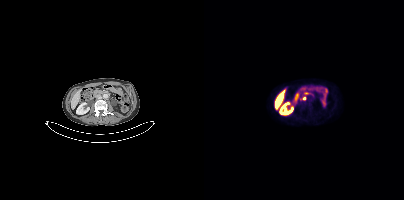
modality: PSMA PET/CT | tracer: 18F-PSMA | view: axial
Coordinates are pixels of the whole 404×200 image, on the PET (right) panel. Small PSMA-avid focus (2 to 4 PET voxels across) near (center x, center y): (304, 98).